Left: CT. Right: PSMA PET, same axial level, [18F]PSMA-1007 tracer. PET matrix 200×200, 4.1 mm in-plane voxel size.
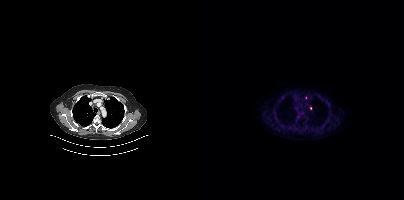
Coordinates are pixels of the whole 404×200 image, on the PET (right) panel. (showing 1 of 2 foci) Small PSMA-avid focus (2 to 4 PET voxels across) near (center x, center y): (310, 108).